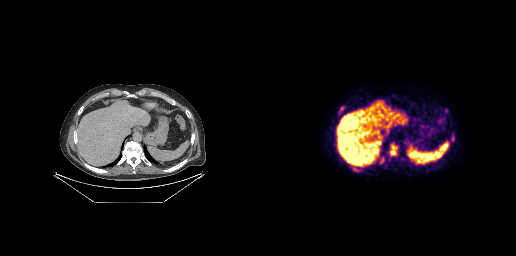
Findings: Coordinates are pixels of the whole 516×256 image, on the PET (right) panel. PSMA-avid tumor lesion bounding boxes (x0,y0,x1,y1): [390,145,396,154], [451,135,454,141], [339,106,344,111].
Technique: Left: CT. Right: PSMA PET, same axial level, 18F tracer. acquired on GE Discovery 690. PET matrix 256×256, 2.7 mm in-plane voxel size.